The face region was removed for patient privacy by blanking a rectangle over the head.
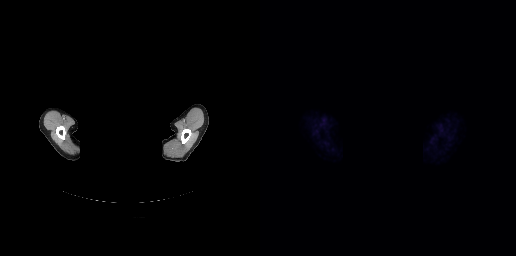
Negative for PSMA-avid disease on this slice.